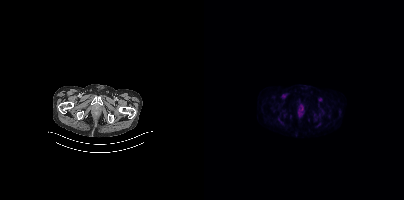
- Two-panel axial: CT | PSMA PET, [18F]PSMA-1007 tracer
- acquired on Siemens Biograph mCT Flow 20
Findings: Negative for PSMA-avid disease on this slice.